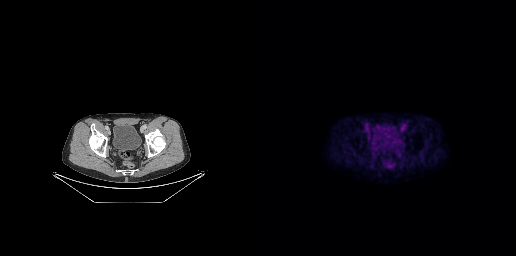
- Two-panel axial: CT | PSMA PET, 18F-PSMA tracer
- acquired on GE Discovery 690
Findings: Coordinates are pixels of the whole 516×256 image, on the PET (right) panel. PSMA-avid tumor lesion bounding box (x1, y1, x2, y2): x1=383 y1=140 x2=388 y2=144.